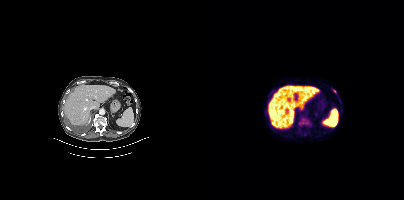
Coordinates are pixels of the whole 404×200 image, on the PET (right) panel. PSMA-avid tumor lesion bounding box (x0, y0)-(x1, y1): (302, 118)-(308, 124). Small PSMA-avid focus (2 to 4 PET voxels across) near (center x, center y): (335, 91).
modality: PSMA PET/CT | tracer: [18F]PSMA-1007 | view: axial